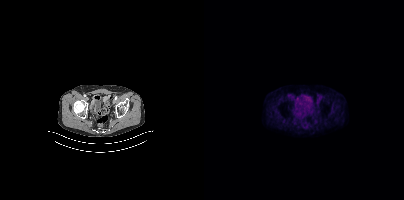
modality: PSMA PET/CT | tracer: 18F | view: axial
Negative for PSMA-avid disease on this slice.